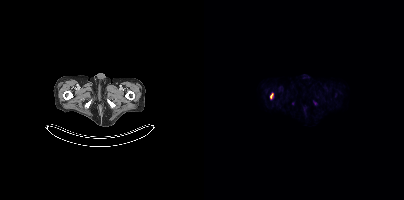
{"image_size":[404,200],"boxes_on":"pet_panel","coord_format":"x0,y0,x1,y1","lesion_bboxes":[[270,93,272,98]],"modality":"PSMA PET/CT","view":"axial","tracer":"18F-PSMA"}